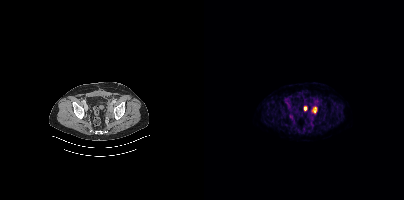
Findings: Coordinates are pixels of the whole 404×200 image, on the PET (right) panel. PSMA-avid tumor lesion bounding boxes (x1, y1, x2, y2): x1=312 y1=106 x2=317 y2=113; x1=304 y1=106 x2=306 y2=110.
- Paired axial CT (left) and PSMA PET (right), 18F-PSMA tracer
- slice position z = -858 mm
- PET matrix 200×200, 4.1 mm in-plane voxel size